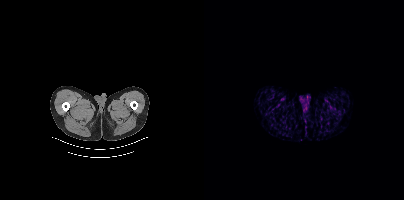
This slice has no annotated PSMA-avid lesion.